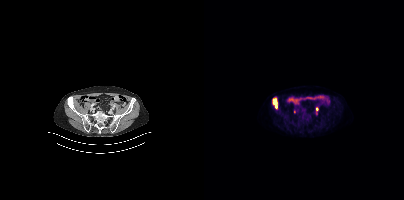
{"modality":"PSMA PET/CT","view":"axial","tracer":"18F-PSMA","image_size":[404,200],"boxes_on":"pet_panel","coord_format":"x0,y0,x1,y1","partial":true,"lesion_bboxes":[[273,97,277,108]],"small_foci_centers":[[316,109]]}